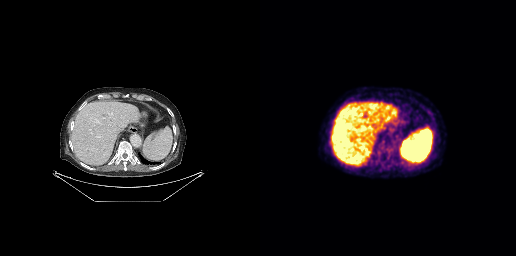
- Paired axial CT (left) and PSMA PET (right), 18F-PSMA tracer
- acquired on GE Discovery 690
Findings: No PSMA-avid tumor lesions on this slice.